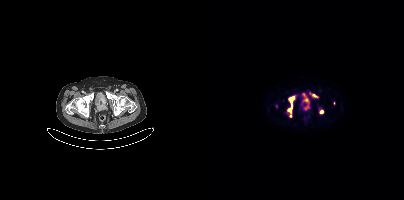
Left: CT. Right: PSMA PET, same axial level, 18F tracer. Slice position z = -116 mm.
Coordinates are pixels of the whole 404×200 image, on the PET (right) panel. PSMA-avid tumor lesion bounding boxes (partial; 3 more foci not listed):
| # | x0 | y0 | x1 | y1 |
|---|---|---|---|---|
| 1 | 288 | 95 | 296 | 112 |
| 2 | 303 | 95 | 309 | 109 |
| 3 | 309 | 92 | 316 | 96 |
Small PSMA-avid foci (2 to 4 PET voxels across) near (center x, center y): (321, 111); (276, 106); (290, 115).